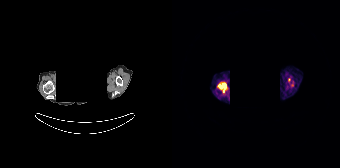
{"image_size":[340,168],"boxes_on":"pet_panel","coord_format":"x0,y0,x1,y1","partial":true,"lesion_bboxes":[[218,83,226,92]],"redaction":"privacy mask over head","modality":"PSMA PET/CT","view":"axial","tracer":"[68Ga]Ga-PSMA-11"}